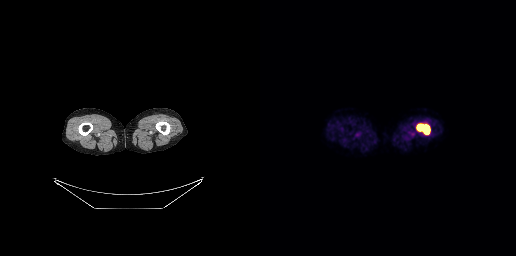
Findings: Coordinates are pixels of the whole 516×256 image, on the PET (right) panel. PSMA-avid tumor lesion bounding box (x1, y1, x2, y2): x1=416 y1=123 x2=430 y2=134.
- Left: CT. Right: PSMA PET, same axial level, 18F tracer
- acquired on GE Discovery 690
- slice 44 of 371